- Left: CT. Right: PSMA PET, same axial level, 18F-PSMA tracer
- slice position z = -1504 mm
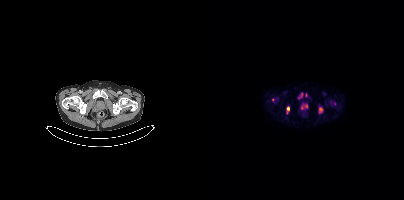
Findings: Coordinates are pixels of the whole 404×200 image, on the PET (right) panel. (showing 4 of 5 foci) PSMA-avid tumor lesion bounding boxes (x0, y0)-(x1, y1): (286, 106)-(289, 113); (319, 107)-(322, 113); (298, 93)-(302, 98). Small PSMA-avid focus (2 to 4 PET voxels across) near (center x, center y): (272, 99).